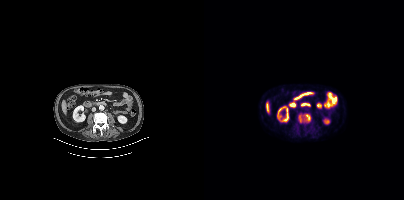
{"modality":"PSMA PET/CT","view":"axial","tracer":"18F-PSMA","image_size":[404,200],"boxes_on":"pet_panel","coord_format":"x0,y0,x1,y1","lesion_bboxes":[[298,114,310,122]]}